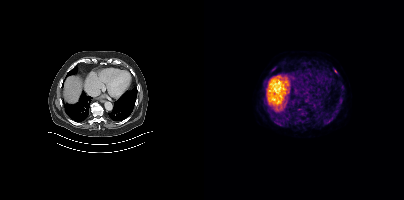
{"modality":"PSMA PET/CT","view":"axial","tracer":"18F","image_size":[404,200],"boxes_on":"pet_panel","coord_format":"x0,y0,x1,y1","lesion_bboxes":[[323,119,329,125],[332,114,336,119]],"small_foci_centers":[[341,100],[336,72],[342,84]]}